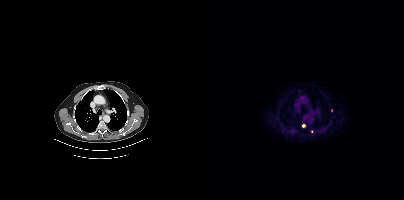
{"image_size":[404,200],"boxes_on":"pet_panel","coord_format":"x0,y0,x1,y1","partial":true,"lesion_bboxes":[],"small_foci_centers":[[303,125],[311,131]],"modality":"PSMA PET/CT","view":"axial","tracer":"18F"}